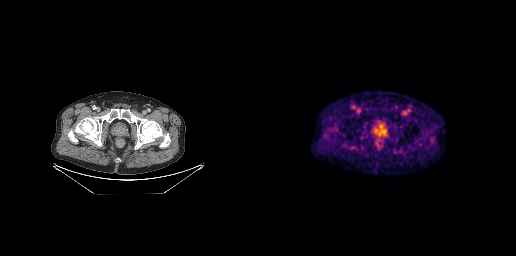
Paired axial CT (left) and PSMA PET (right), 18F tracer. Acquired on GE Discovery 690. Coordinates are pixels of the whole 516×256 image, on the PET (right) panel. Small PSMA-avid focus (2 to 4 PET voxels across) near (center x, center y): (382, 130).